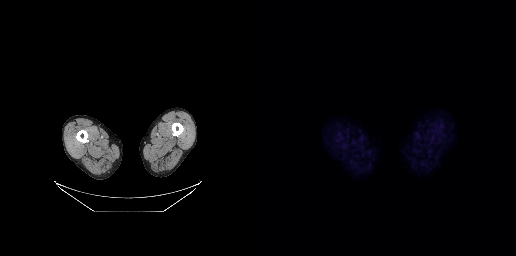
{"modality":"PSMA PET/CT","view":"axial","tracer":"18F","image_size":[516,256],"boxes_on":"pet_panel","coord_format":"x0,y0,x1,y1","psma_avid_lesions":false}